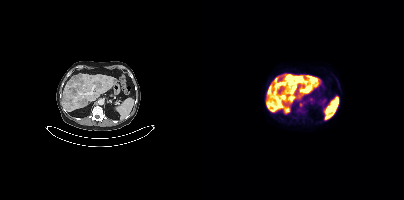
Coordinates are pixels of the whole 404×200 image, on the PET (right) panel. (showing 4 of 5 foci) PSMA-avid tumor lesion bounding boxes (x1, y1, x2, y2): x1=295 y1=75 x2=303 y2=82 / x1=301 y1=84 x2=305 y2=89. Small PSMA-avid foci (2 to 4 PET voxels across) near (center x, center y): (310, 98) / (300, 104).